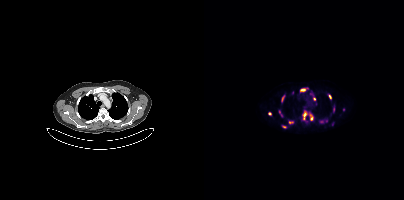
modality: PSMA PET/CT | tracer: [18F]PSMA-1007 | view: axial
Coordinates are pixels of the whole 404×200 image, on the PET (right) panel. (showing 13 of 15 foci) PSMA-avid tumor lesion bounding boxes (x1, y1, x2, y2): x1=303 y1=112 x2=307 y2=119; x1=310 y1=114 x2=313 y2=120; x1=300 y1=88 x2=305 y2=91; x1=312 y1=94 x2=315 y2=100; x1=281 y1=96 x2=284 y2=101; x1=333 y1=107 x2=334 y2=111. Small PSMA-avid foci (2 to 4 PET voxels across) near (center x, center y): (290, 122); (283, 127); (321, 121); (329, 96); (343, 109); (269, 113); (279, 111).